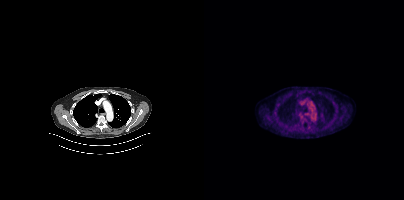
No tumor lesions annotated on this slice.